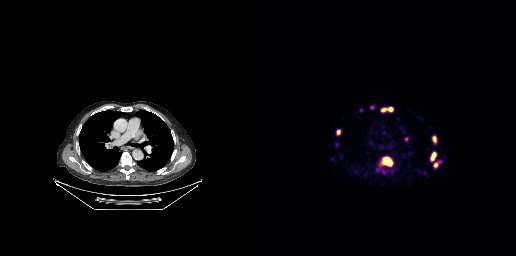
- Paired axial CT (left) and PSMA PET (right), [68Ga]Ga-PSMA-11 tracer
- slice position z = -394 mm
- PET matrix 256×256, 2.7 mm in-plane voxel size
Findings: Coordinates are pixels of the whole 516×256 image, on the PET (right) panel. PSMA-avid tumor lesion bounding boxes (x0,y0,x1,y1): [382,157,392,166] [431,152,436,160] [381,108,392,111] [432,136,436,141] [336,129,340,134] [405,137,408,141]. Small PSMA-avid foci (2 to 4 PET voxels across) near (center x, center y): (435, 164) (361, 110).